Two-panel axial: CT | PSMA PET, [18F]PSMA-1007 tracer.
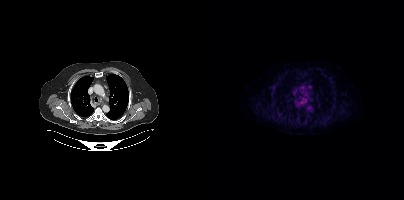
Negative for PSMA-avid disease on this slice.